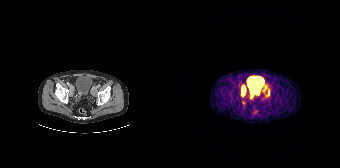
Left: CT. Right: PSMA PET, same axial level, 68Ga-PSMA tracer. Acquired on Siemens Biograph 64-4R TruePoint. PET matrix 168×168, 4.1 mm in-plane voxel size.
Coordinates are pixels of the whole 340×168 image, on the PET (right) panel. PSMA-avid tumor lesion bounding boxes:
| # | x0 | y0 | x1 | y1 |
|---|---|---|---|---|
| 1 | 241 | 85 | 246 | 96 |
Small PSMA-avid focus (2 to 4 PET voxels across) near (center x, center y): (268, 91).